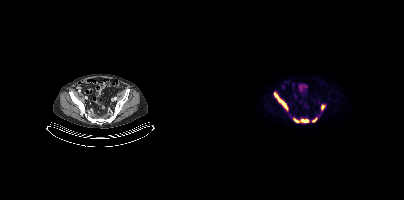
Two-panel axial: CT | PSMA PET, [18F]PSMA-1007 tracer. Acquired on Siemens Biograph mCT Flow 20. PET matrix 200×200, 4.1 mm in-plane voxel size. Coordinates are pixels of the whole 404×200 image, on the PET (right) panel. PSMA-avid tumor lesion bounding boxes (x0,y0,x1,y1): [274,92,287,109] [301,119,308,122] [294,119,298,122] [322,105,323,109]. Small PSMA-avid focus (2 to 4 PET voxels across) near (center x, center y): (314, 120).